Paired axial CT (left) and PSMA PET (right), [18F]PSMA-1007 tracer. Slice position z = -296 mm.
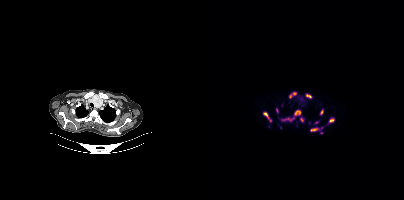
Coordinates are pixels of the whole 404×200 image, on the PET (right) panel. PSMA-avid tumor lesion bounding boxes (partial; 2 more foci not listed):
| # | x0 | y0 | x1 | y1 |
|---|---|---|---|---|
| 1 | 263 | 111 | 271 | 122 |
| 2 | 294 | 110 | 301 | 115 |
| 3 | 282 | 117 | 294 | 121 |
| 4 | 310 | 128 | 317 | 131 |
| 5 | 329 | 118 | 334 | 122 |
| 6 | 306 | 94 | 311 | 97 |
| 7 | 320 | 109 | 323 | 115 |
| 8 | 276 | 108 | 278 | 112 |
Small PSMA-avid foci (2 to 4 PET voxels across) near (center x, center y): (301, 119); (294, 93); (290, 95); (317, 122).